Two-panel axial: CT | PSMA PET, 18F tracer. Slice 132 of 415.
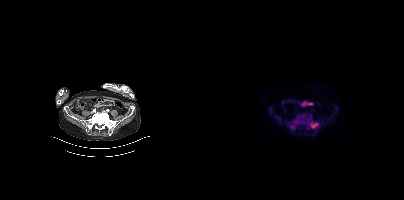
Coordinates are pixels of the whole 404×200 image, on the PET (right) panel. PSMA-avid tumor lesion bounding boxes (x0, y0)-(x1, y1): (307, 122)-(319, 129); (291, 120)-(297, 127); (298, 114)-(303, 119).